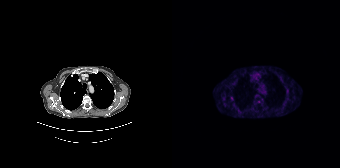
Two-panel axial: CT | PSMA PET, 68Ga tracer. Slice 150 of 195. PET matrix 168×168, 4.1 mm in-plane voxel size. Coordinates are pixels of the whole 340×168 image, on the PET (right) panel. (showing 1 of 2 foci) Small PSMA-avid focus (2 to 4 PET voxels across) near (center x, center y): (231, 97).